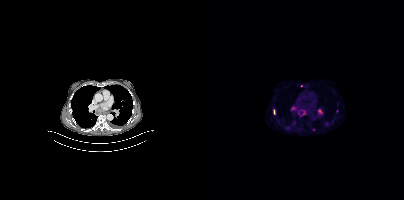
Left: CT. Right: PSMA PET, same axial level, [18F]PSMA-1007 tracer. PET matrix 200×200, 4.1 mm in-plane voxel size.
Coordinates are pixels of the whole 404×200 image, on the PET (right) panel. PSMA-avid tumor lesion bounding boxes (partial; 3 more foci not listed):
| # | x0 | y0 | x1 | y1 |
|---|---|---|---|---|
| 1 | 298 | 109 | 306 | 116 |
| 2 | 318 | 109 | 322 | 113 |
| 3 | 291 | 107 | 295 | 110 |
| 4 | 274 | 110 | 275 | 114 |
Small PSMA-avid foci (2 to 4 PET voxels across) near (center x, center y): (327, 123); (288, 127); (313, 129).